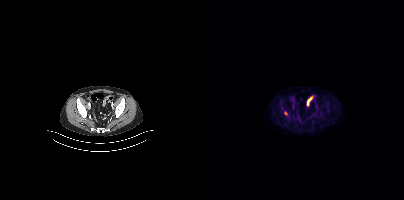
- Paired axial CT (left) and PSMA PET (right), 18F tracer
- acquired on Siemens Biograph mCT Flow 20
- PET matrix 200×200, 4.1 mm in-plane voxel size
Findings: Only PSMA-avid lesion pieces thinner than 2 PET voxels on this slice (not listed).